Technique: Paired axial CT (left) and PSMA PET (right), [18F]PSMA-1007 tracer. acquired on GE Discovery 690. PET matrix 256×256, 2.7 mm in-plane voxel size.
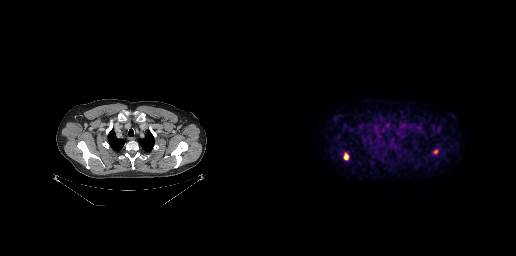
Findings: Coordinates are pixels of the whole 516×256 image, on the PET (right) panel. PSMA-avid tumor lesion bounding box (x0, y0)-(x1, y1): (344, 153)-(348, 159). Small PSMA-avid focus (2 to 4 PET voxels across) near (center x, center y): (435, 151).